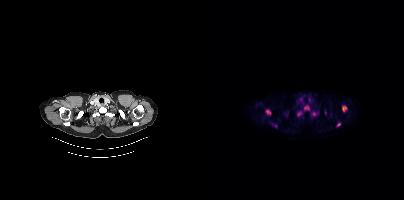
Findings: Coordinates are pixels of the whole 404×200 image, on the PET (right) panel. PSMA-avid tumor lesion bounding boxes (x1, y1, x2, y2): x1=266 y1=109 x2=270 y2=114; x1=342 y1=106 x2=346 y2=111; x1=304 y1=106 x2=309 y2=109. Small PSMA-avid foci (2 to 4 PET voxels across) near (center x, center y): (338, 124); (275, 125); (299, 113); (314, 114); (325, 112).
- Two-panel axial: CT | PSMA PET, 18F tracer
- acquired on Siemens Biograph mCT Flow 20
- slice position z = -936 mm
- PET matrix 200×200, 4.1 mm in-plane voxel size